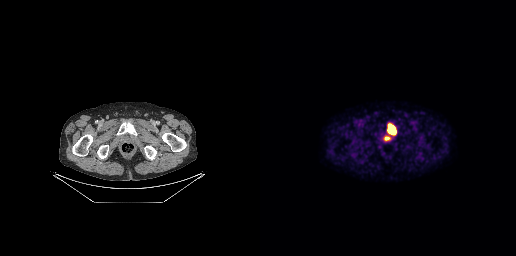
Coordinates are pixels of the whole 516×256 image, on the PET (right) panel. PSMA-avid tumor lesion bounding box (x0,y0,x1,y1): [389,123,393,125].